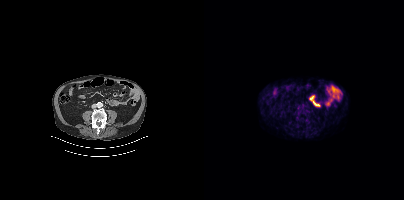
Findings: This slice has no annotated PSMA-avid lesion.
Technique: Two-panel axial: CT | PSMA PET, 18F-PSMA tracer. acquired on Siemens Biograph mCT Flow 20. PET matrix 200×200, 4.1 mm in-plane voxel size.